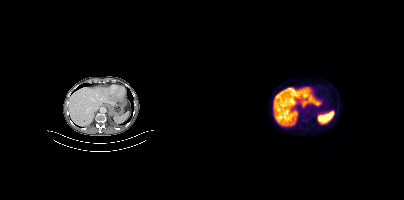
Findings: This slice has no annotated PSMA-avid lesion.
- Paired axial CT (left) and PSMA PET (right), [18F]PSMA-1007 tracer
- acquired on Siemens Biograph mCT Flow 20